- Left: CT. Right: PSMA PET, same axial level, 18F tracer
- PET matrix 200×200, 4.1 mm in-plane voxel size
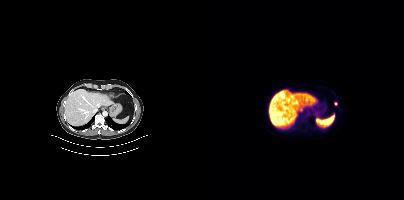
Findings: Coordinates are pixels of the whole 404×200 image, on the PET (right) panel. Small PSMA-avid focus (2 to 4 PET voxels across) near (center x, center y): (335, 103).